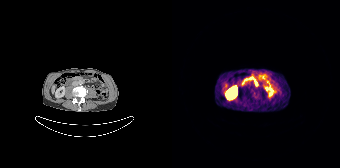
{"modality":"PSMA PET/CT","view":"axial","tracer":"[68Ga]Ga-PSMA-11","image_size":[340,168],"boxes_on":"pet_panel","coord_format":"x0,y0,x1,y1","psma_avid_lesions":false}